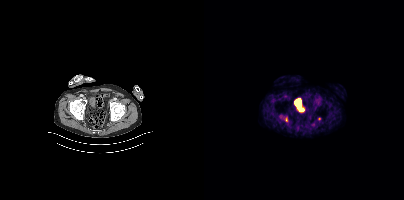
Coordinates are pixels of the whole 404×200 image, on the PET (right) panel. (showing 1 of 2 foci) Small PSMA-avid focus (2 to 4 PET voxels across) near (center x, center y): (319, 118).